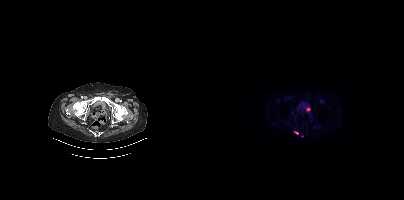
{"modality":"PSMA PET/CT","view":"axial","tracer":"[18F]PSMA-1007","image_size":[404,200],"boxes_on":"pet_panel","coord_format":"x0,y0,x1,y1","lesion_bboxes":[[306,107,310,111],[294,131,298,134]],"small_foci_centers":[[302,136]]}